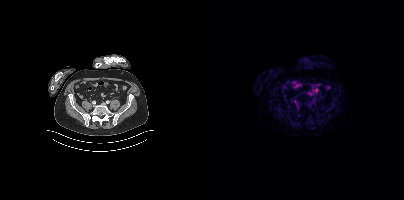
This slice has no annotated PSMA-avid lesion.